modality: PSMA PET/CT | tracer: [18F]PSMA-1007 | view: axial
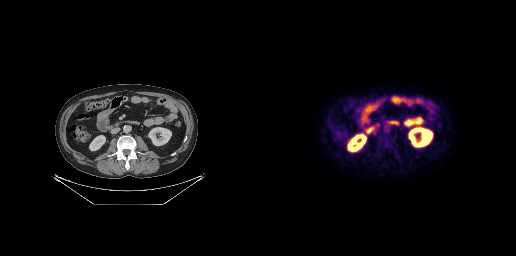
No tumor lesions annotated on this slice.